A block of pixels was blacked out before release to protect privacy. Left: CT. Right: PSMA PET, same axial level, 18F tracer. Slice position z = 112 mm.
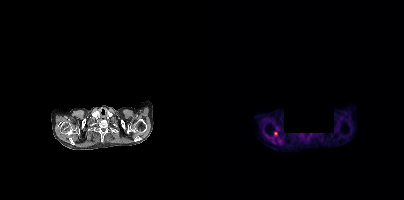
Coordinates are pixels of the whole 404×200 image, on the PET (right) panel. Small PSMA-avid focus (2 to 4 PET voxels across) near (center x, center y): (275, 133).